Left: CT. Right: PSMA PET, same axial level, [18F]PSMA-1007 tracer. Slice position z = -738 mm. PET matrix 200×200, 4.1 mm in-plane voxel size.
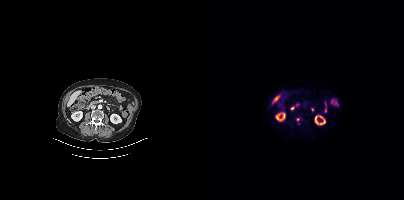
Coordinates are pixels of the whole 404×200 image, on the PET (right) panel. PSMA-avid tumor lesion bounding boxes:
| # | x0 | y0 | x1 | y1 |
|---|---|---|---|---|
| 1 | 296 | 117 | 302 | 121 |
Small PSMA-avid focus (2 to 4 PET voxels across) near (center x, center y): (298, 123).